Technique: Two-panel axial: CT | PSMA PET, [68Ga]Ga-PSMA-11 tracer. acquired on Siemens Biograph 64-4R TruePoint. PET matrix 168×168, 4.1 mm in-plane voxel size.
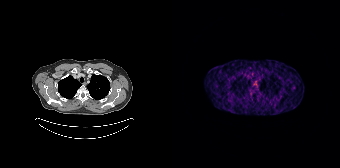
Findings: No PSMA-avid tumor lesions on this slice.